- Paired axial CT (left) and PSMA PET (right), 18F tracer
- acquired on Siemens Biograph mCT Flow 20
- slice 117 of 963
- PET matrix 200×200, 4.1 mm in-plane voxel size
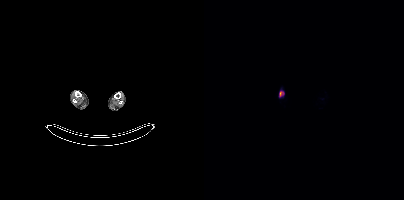
Findings: Coordinates are pixels of the whole 404×200 image, on the PET (right) panel. PSMA-avid tumor lesion bounding box (x0,y0,x1,y1): [279,91,283,96].